- Two-panel axial: CT | PSMA PET, 68Ga tracer
- acquired on GE Discovery 690
- slice 48 of 299
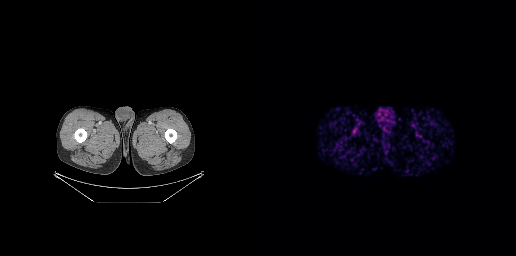
Findings: Negative for PSMA-avid disease on this slice.